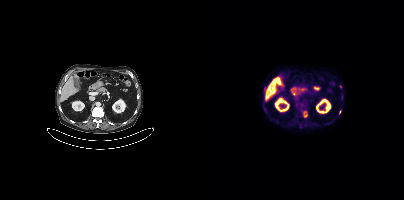
Two-panel axial: CT | PSMA PET, [18F]PSMA-1007 tracer. Acquired on Siemens Biograph mCT Flow 20. Slice 192 of 387. Coordinates are pixels of the whole 404×200 image, on the PET (right) panel. (showing 3 of 4 foci) Small PSMA-avid foci (2 to 4 PET voxels across) near (center x, center y): (339, 112), (305, 115), (340, 86).